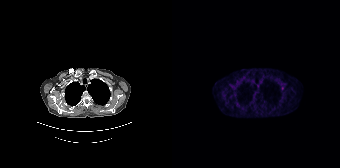
Paired axial CT (left) and PSMA PET (right), 68Ga-PSMA tracer. Slice position z = -788 mm. PET matrix 168×168, 4.1 mm in-plane voxel size. Only PSMA-avid lesion pieces thinner than 2 PET voxels on this slice (not listed).